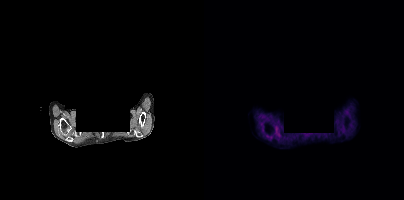
{"modality":"PSMA PET/CT","view":"axial","tracer":"[18F]PSMA-1007","image_size":[404,200],"boxes_on":"pet_panel","coord_format":"x0,y0,x1,y1","redaction":"rectangular block over head set to black","lesion_bboxes":[],"small_foci_centers":[[279,134]]}